Paired axial CT (left) and PSMA PET (right), 68Ga tracer. Slice 106 of 263.
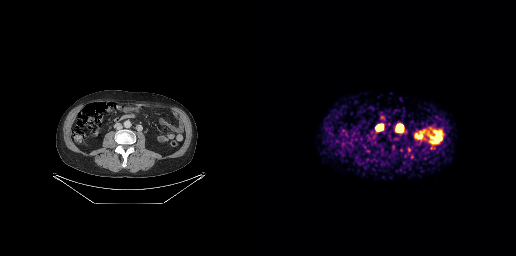
Coordinates are pixels of the whole 516×256 image, on the PET (right) panel. PSMA-avid tumor lesion bounding boxes (x0, y0)-(x1, y1): (397, 125)-(402, 130); (377, 125)-(382, 129).